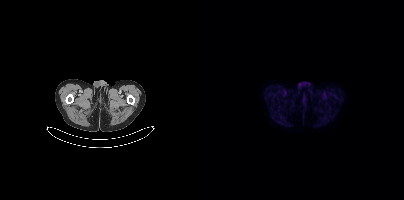
Technique: Two-panel axial: CT | PSMA PET, 18F-PSMA tracer. PET matrix 200×200, 4.1 mm in-plane voxel size.
Findings: No tumor lesions annotated on this slice.